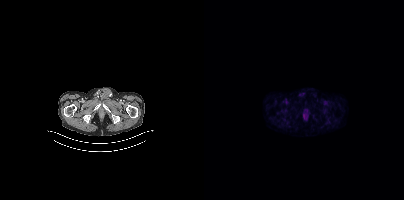
{"modality":"PSMA PET/CT","view":"axial","tracer":"18F-PSMA","image_size":[404,200],"boxes_on":"pet_panel","coord_format":"x0,y0,x1,y1","psma_avid_lesions":false}